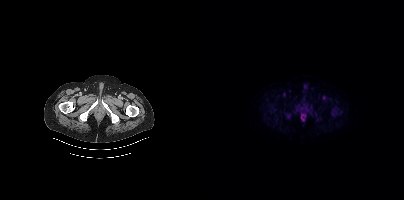
Coordinates are pixels of the whole 404×200 image, on the PET (right) panel. PSMA-avid tumor lesion bounding boxes (x1, y1, x2, y2): x1=286 y1=113 x2=291 y2=118; x1=295 y1=105 x2=299 y2=109; x1=333 y1=111 x2=337 y2=115. Small PSMA-avid focus (2 to 4 PET voxels across) near (center x, center y): (341, 112). Left: CT. Right: PSMA PET, same axial level, 18F-PSMA tracer. Acquired on Siemens Biograph mCT Flow 20.